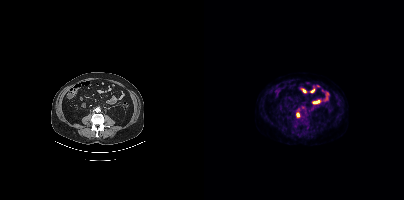
Coordinates are pixels of the whole 404×200 image, on the PET (right) panel. Small PSMA-avid foci (2 to 4 PET voxels across) near (center x, center y): (298, 114); (303, 107).